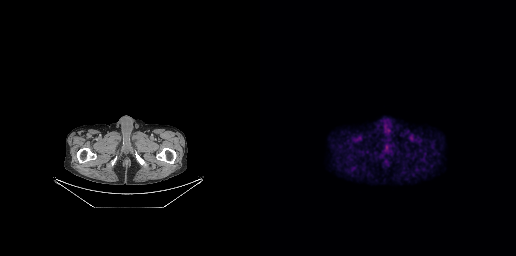
Findings: No PSMA-avid tumor lesions on this slice.
- Paired axial CT (left) and PSMA PET (right), [18F]PSMA-1007 tracer
- PET matrix 256×256, 2.7 mm in-plane voxel size